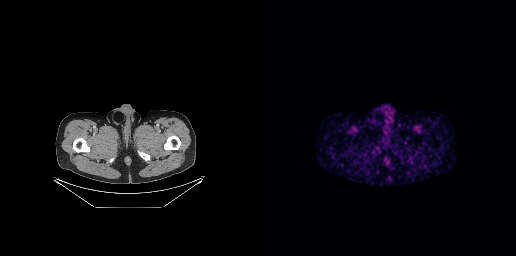
- Two-panel axial: CT | PSMA PET, 68Ga tracer
- acquired on GE Discovery 690
Findings: This slice has no annotated PSMA-avid lesion.